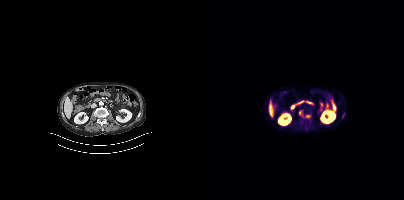
Coordinates are pixels of the whole 404×200 image, on the PET (right) panel. (showing 4 of 5 foci) PSMA-avid tumor lesion bounding box (x0,y0,x1,y1): [306,115,310,117]. Small PSMA-avid foci (2 to 4 PET voxels across) near (center x, center y): (301, 121) (301, 112) (303, 116).